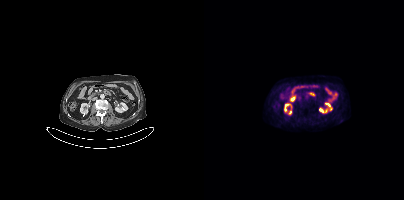
Left: CT. Right: PSMA PET, same axial level, [18F]PSMA-1007 tracer. Slice 170 of 401. No PSMA-avid tumor lesions on this slice.